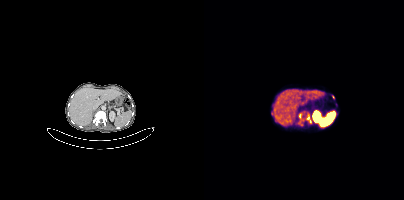
Findings: Coordinates are pixels of the whole 404×200 image, on the PET (right) panel. PSMA-avid tumor lesion bounding boxes (x1, y1, x2, y2): x1=306 y1=113 x2=311 y2=123; x1=299 y1=113 x2=303 y2=124. Small PSMA-avid foci (2 to 4 PET voxels across) near (center x, center y): (333, 97); (271, 113).
Technique: Two-panel axial: CT | PSMA PET, [68Ga]Ga-PSMA-11 tracer. PET matrix 200×200, 4.1 mm in-plane voxel size.